Two-panel axial: CT | PSMA PET, 68Ga tracer. Acquired on Siemens Biograph mCT Flow 20. Slice position z = -908 mm. Privacy masking over the head, with the pixels inside a rectangle set to black.
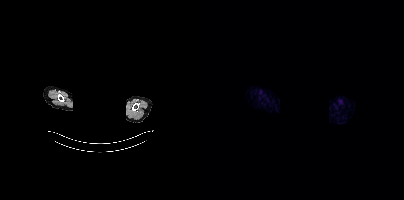
No tumor lesions annotated on this slice.